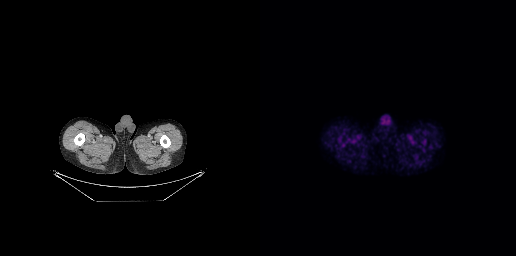
Findings: No PSMA-avid tumor lesions on this slice.
Technique: Left: CT. Right: PSMA PET, same axial level, 18F tracer. acquired on GE Discovery 690. PET matrix 256×256, 2.7 mm in-plane voxel size.